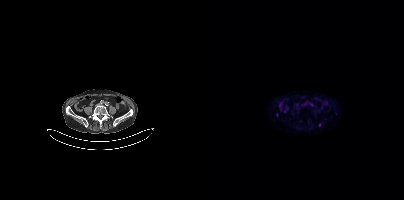
Coordinates are pixels of the whole 404×200 image, on the PET (right) panel. (showing 1 of 2 foci) Small PSMA-avid focus (2 to 4 PET voxels across) near (center x, center y): (319, 124).